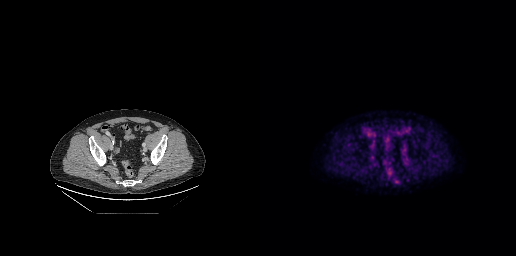
Coordinates are pixels of the whole 516×256 image, on the PET (right) panel. PSMA-avid tumor lesion bounding box (x0,y0,x1,y1): [393,178,399,183].